Two-panel axial: CT | PSMA PET, [18F]PSMA-1007 tracer. Slice position z = -1426 mm. PET matrix 200×200, 4.1 mm in-plane voxel size.
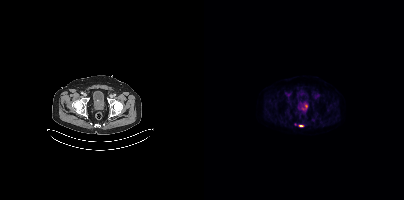
Coordinates are pixels of the whole 404×200 image, on the PET (right) panel. PSMA-avid tumor lesion bounding box (x0,y0,x1,y1): [299,125,303,126].